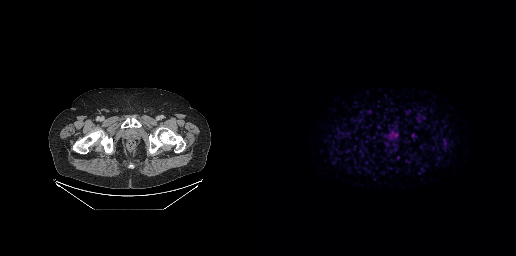
No PSMA-avid tumor lesions on this slice.